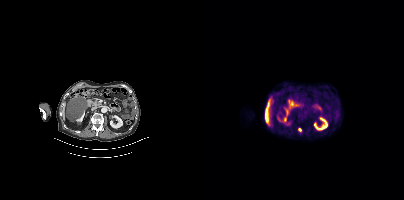
Findings: Coordinates are pixels of the whole 404×200 image, on the PET (right) panel. Small PSMA-avid focus (2 to 4 PET voxels across) near (center x, center y): (299, 129).
Technique: Left: CT. Right: PSMA PET, same axial level, 18F-PSMA tracer. slice 200 of 411. PET matrix 200×200, 4.1 mm in-plane voxel size.